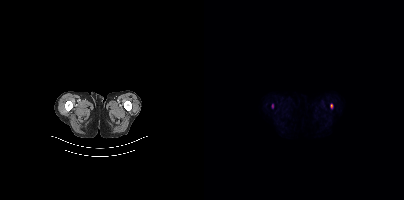
Technique: Paired axial CT (left) and PSMA PET (right), 18F tracer. acquired on Siemens Biograph mCT Flow 20. PET matrix 200×200, 4.1 mm in-plane voxel size.
Findings: Coordinates are pixels of the whole 404×200 image, on the PET (right) panel. PSMA-avid tumor lesion bounding box (x0,y0,x1,y1): [330,104,332,108]. Small PSMA-avid focus (2 to 4 PET voxels across) near (center x, center y): (272, 105).